modality: PSMA PET/CT | tracer: 18F | view: axial | PET matrix: 200×200
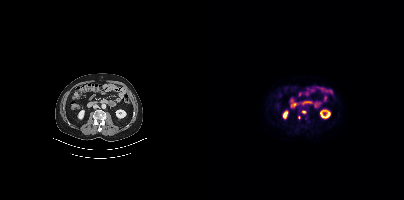
Coordinates are pixels of the whole 404×200 image, on the PET (right) panel. Small PSMA-avid foci (2 to 4 PET voxels across) near (center x, center y): (303, 112) (298, 117).